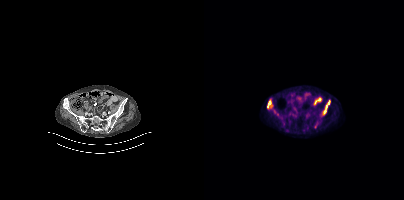
Coordinates are pixels of the whole 404×200 image, on the PET (right) panel. PSMA-avid tumor lesion bounding boxes (x0,y0,x1,y1): [267,100,273,108], [325,104,329,110]. Left: CT. Right: PSMA PET, same axial level, 18F tracer. Slice position z = -1434 mm.